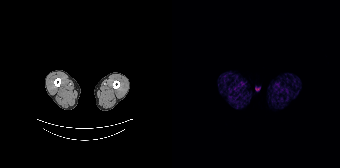
- Two-panel axial: CT | PSMA PET, 68Ga-PSMA tracer
- slice 20 of 195
- PET matrix 168×168, 4.1 mm in-plane voxel size
Findings: No tumor lesions annotated on this slice.